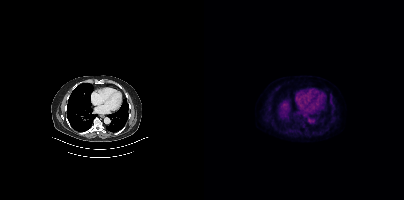
{"modality":"PSMA PET/CT","view":"axial","tracer":"[18F]PSMA-1007","image_size":[404,200],"boxes_on":"pet_panel","coord_format":"x0,y0,x1,y1","psma_avid_lesions":false}